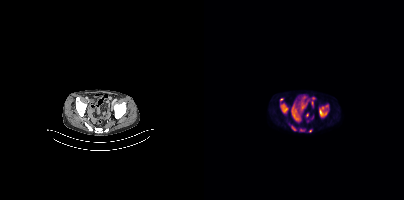
Coordinates are pixels of the whole 404×200 image, on the PET (right) panel. PSMA-avid tumor lesion bounding boxes (x0, y0)-(x1, y1): (319, 104)-(328, 115) | (280, 104)-(287, 112) | (292, 127)-(296, 130) | (300, 129)-(304, 131). Small PSMA-avid foci (2 to 4 PET voxels across) near (center x, center y): (281, 99) | (310, 130).